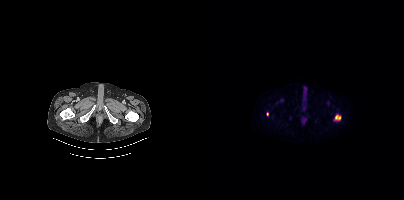
Coordinates are pixels of the whole 404×200 image, on the PET (right) panel. PSMA-avid tumor lesion bounding box (x0,y0,x1,y1): [335,114,341,120]. Small PSMA-avid foci (2 to 4 PET voxels across) near (center x, center y): (282, 100), (267, 114).